- any black rectangle over the head is a privacy mask, not anatomy
- Two-panel axial: CT | PSMA PET, 18F-PSMA tracer
- slice 406 of 435
- PET matrix 200×200, 4.1 mm in-plane voxel size
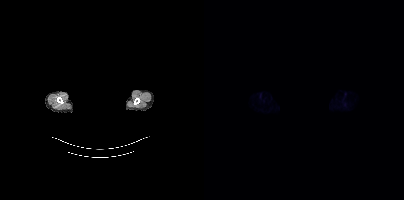
Findings: Negative for PSMA-avid disease on this slice.